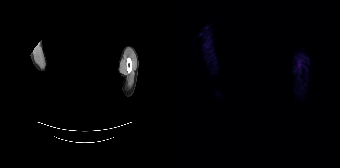
No PSMA-avid tumor lesions on this slice.
The head region is masked for de-identification.